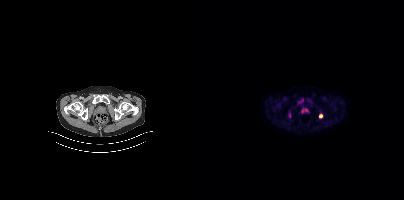
Coordinates are pixels of the whole 404×200 image, on the PET (right) panel. Small PSMA-avid focus (2 to 4 PET voxels across) near (center x, center y): (320, 115).
modality: PSMA PET/CT | tracer: [18F]PSMA-1007 | view: axial